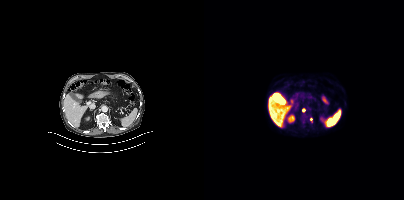
Findings: Coordinates are pixels of the whole 404×200 image, on the PET (right) panel. (showing 1 of 3 foci) Small PSMA-avid focus (2 to 4 PET voxels across) near (center x, center y): (303, 110).
- Left: CT. Right: PSMA PET, same axial level, 18F tracer
- slice position z = -1098 mm